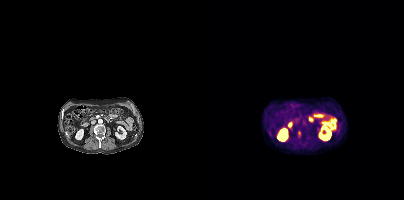
modality: PSMA PET/CT | tracer: [18F]PSMA-1007 | view: axial | PET matrix: 200×200
Coordinates are pixels of the whole 404×200 image, on the PET (right) panel. PSMA-avid tumor lesion bounding box (x1, y1, x2, y2): x1=298 y1=131 x2=300 y2=136.